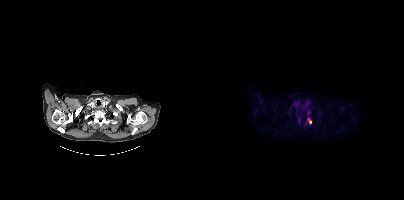
Coordinates are pixels of the whole 404×200 image, on the PET (right) panel. PSMA-avid tumor lesion bounding box (x0, y0)-(x1, y1): (308, 119)-(311, 123).